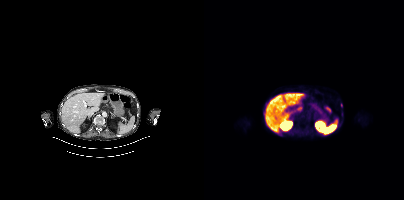
Two-panel axial: CT | PSMA PET, 18F-PSMA tracer. Coordinates are pixels of the whole 404×200 image, on the PET (right) panel. (showing 1 of 2 foci) PSMA-avid tumor lesion bounding box (x0, y0)-(x1, y1): (341, 103)-(342, 107).